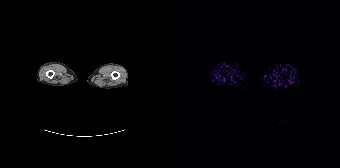
{"modality":"PSMA PET/CT","view":"axial","tracer":"[68Ga]Ga-PSMA-11","image_size":[340,168],"boxes_on":"pet_panel","coord_format":"x0,y0,x1,y1","psma_avid_lesions":false}